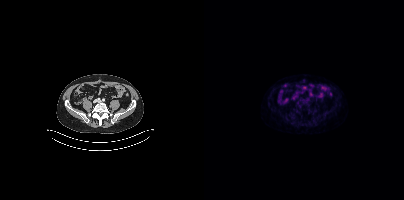
No tumor lesions annotated on this slice.
modality: PSMA PET/CT | tracer: 68Ga | view: axial | PET matrix: 200×200